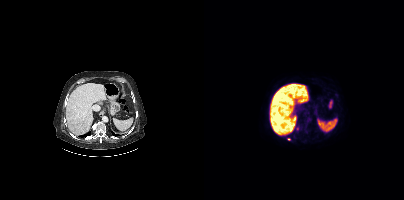
Left: CT. Right: PSMA PET, same axial level, [18F]PSMA-1007 tracer. Slice position z = -1128 mm. PET matrix 200×200, 4.1 mm in-plane voxel size. Only PSMA-avid lesion pieces thinner than 2 PET voxels on this slice (not listed).